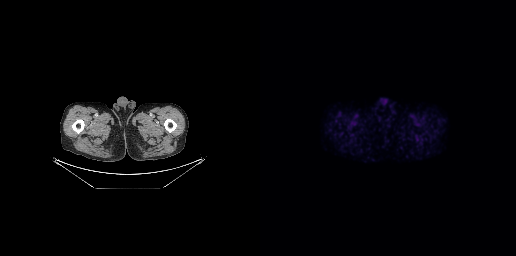
Two-panel axial: CT | PSMA PET, [18F]PSMA-1007 tracer. Acquired on GE Discovery 690. Slice 39 of 263. Negative for PSMA-avid disease on this slice.